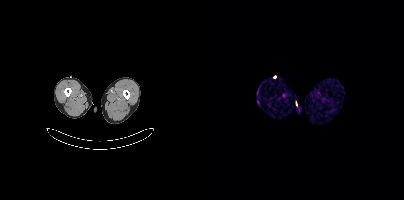
Findings: Negative for PSMA-avid disease on this slice.
Technique: Left: CT. Right: PSMA PET, same axial level, 68Ga-PSMA tracer. slice position z = -1045 mm. PET matrix 200×200, 4.1 mm in-plane voxel size.